Technique: Paired axial CT (left) and PSMA PET (right), 18F-PSMA tracer. slice 20 of 389.
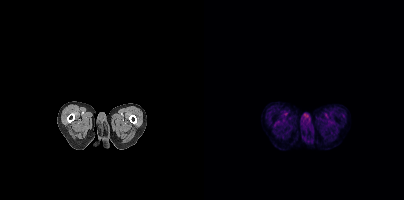
Findings: This slice has no annotated PSMA-avid lesion.